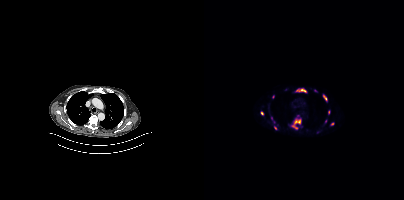
Findings: Coordinates are pixels of the whole 404×200 image, on the PET (right) panel. (showing 10 of 12 foci) PSMA-avid tumor lesion bounding boxes (x0,y0,x1,y1): [291,118,301,129]; [296,89,306,92]; [323,94,327,101]. Small PSMA-avid foci (2 to 4 PET voxels across) near (center x, center y): (262, 112); (332, 124); (328, 112); (275, 128); (273, 96); (315, 90); (325, 120).
- Paired axial CT (left) and PSMA PET (right), 18F-PSMA tracer